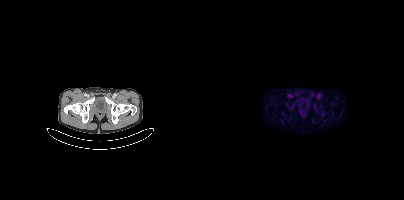
{"modality":"PSMA PET/CT","view":"axial","tracer":"[18F]PSMA-1007","image_size":[404,200],"boxes_on":"pet_panel","coord_format":"x0,y0,x1,y1","psma_avid_lesions":false}